- Two-panel axial: CT | PSMA PET, [18F]PSMA-1007 tracer
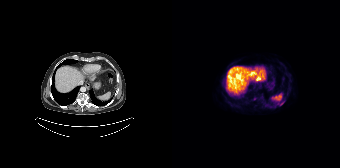
Findings: Coordinates are pixels of the whole 340×168 image, on the PET (right) panel. (showing 2 of 3 foci) Small PSMA-avid foci (2 to 4 PET voxels across) near (center x, center y): (283, 102); (254, 98).